Paired axial CT (left) and PSMA PET (right), 68Ga-PSMA tracer. Slice position z = -894 mm.
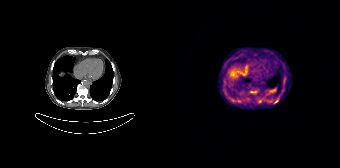
Coordinates are pixels of the whole 340×168 image, on the PET (right) panel. PSMA-avid tumor lesion bounding boxes (x0, y0)-(x1, y1): (274, 98)-(278, 103) / (257, 99)-(261, 103) / (251, 91)-(255, 92).